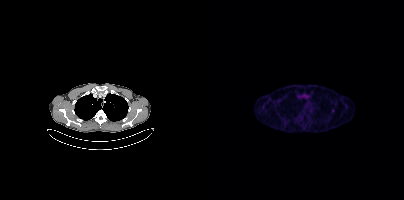
Technique: Two-panel axial: CT | PSMA PET, 18F tracer. slice 314 of 417.
Findings: Coordinates are pixels of the whole 404×200 image, on the PET (right) panel. Small PSMA-avid focus (2 to 4 PET voxels across) near (center x, center y): (332, 110).